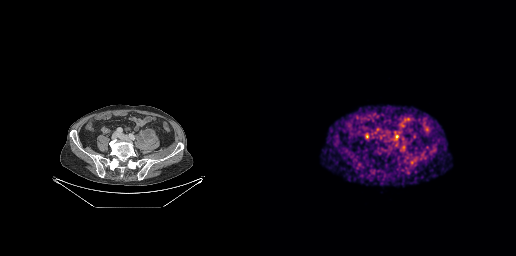
Technique: Paired axial CT (left) and PSMA PET (right), [68Ga]Ga-PSMA-11 tracer. acquired on GE Discovery 690.
Findings: No PSMA-avid tumor lesions on this slice.